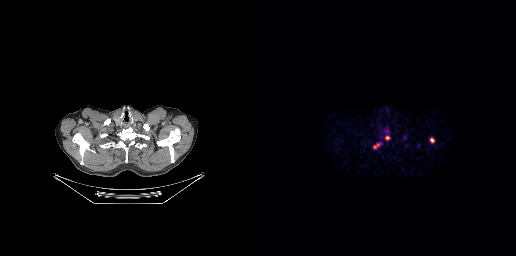
- Two-panel axial: CT | PSMA PET, [18F]PSMA-1007 tracer
- slice position z = -114 mm
Findings: Coordinates are pixels of the whole 516×256 image, on the PET (right) panel. PSMA-avid tumor lesion bounding boxes (x0,y0,x1,y1): [373,143,381,149]; [430,137,434,142]; [385,135,390,140].